Technique: Paired axial CT (left) and PSMA PET (right), 18F tracer. acquired on Siemens Biograph mCT Flow 20.
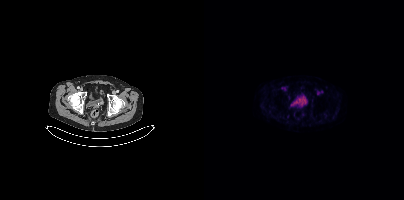
Findings: Coordinates are pixels of the whole 404×200 image, on the PET (right) panel. Small PSMA-avid focus (2 to 4 PET voxels across) near (center x, center y): (305, 102).